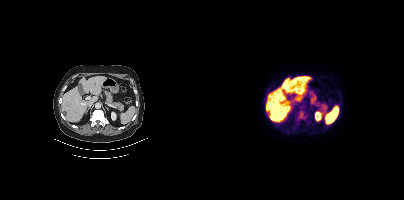
{"image_size":[404,200],"boxes_on":"pet_panel","coord_format":"x0,y0,x1,y1","lesion_bboxes":[[295,110,310,125]],"small_foci_centers":[[339,92]],"modality":"PSMA PET/CT","view":"axial","tracer":"[18F]PSMA-1007"}